Paired axial CT (left) and PSMA PET (right), 18F tracer. Slice position z = -296 mm. PET matrix 256×256, 2.7 mm in-plane voxel size.
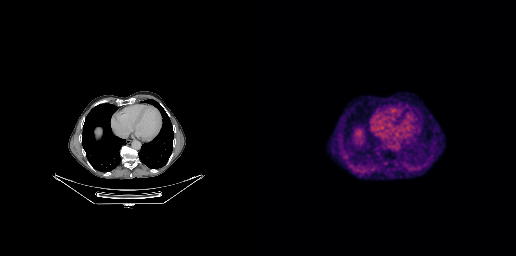
No PSMA-avid tumor lesions on this slice.